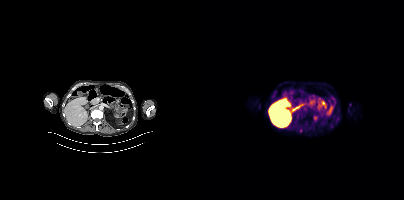
Paired axial CT (left) and PSMA PET (right), 18F-PSMA tracer. This slice has no annotated PSMA-avid lesion.